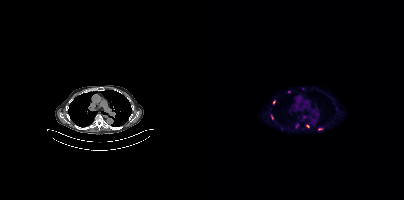
Two-panel axial: CT | PSMA PET, [18F]PSMA-1007 tracer. Slice position z = -558 mm. Coordinates are pixels of the whole 404×200 image, on the PET (right) panel. (showing 7 of 10 foci) PSMA-avid tumor lesion bounding box (x1, y1, x2, y2): x1=318 y1=128 x2=322 y2=130. Small PSMA-avid foci (2 to 4 PET voxels across) near (center x, center y): (307, 126) | (297, 125) | (272, 116) | (282, 128) | (289, 91) | (274, 102).